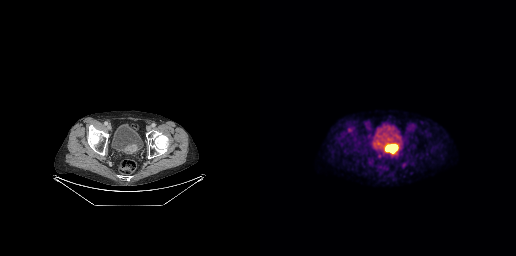
modality: PSMA PET/CT | tracer: 18F | view: axial | PET matrix: 256×256
Coordinates are pixels of the whole 516×256 image, on the PET (right) panel. PSMA-avid tumor lesion bounding box (x0,y0,x1,y1): [387,146,396,150]. Small PSMA-avid focus (2 to 4 PET voxels across) near (center x, center y): (388, 145).